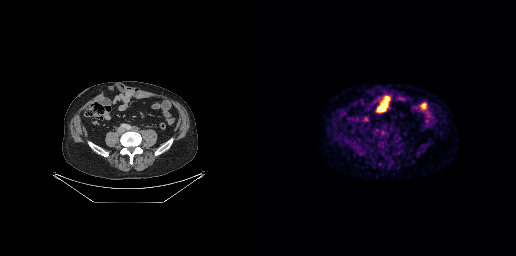
Technique: Left: CT. Right: PSMA PET, same axial level, 18F tracer.
Findings: Negative for PSMA-avid disease on this slice.